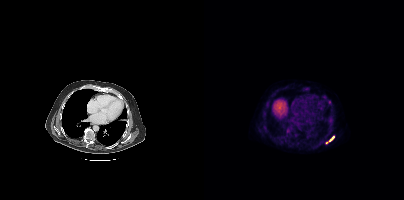
Coordinates are pixels of the whole 404×200 image, on the PET (right) panel. PSMA-avid tumor lesion bounding box (x1, y1, x2, y2): x1=329 y1=136 x2=334 y2=141. Small PSMA-avid focus (2 to 4 PET voxels across) near (center x, center y): (326, 142).